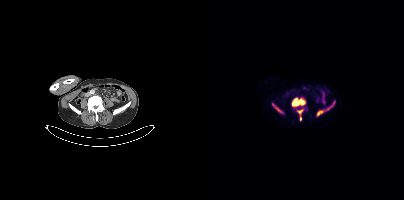
Coordinates are pixels of the whole 404×200 image, on the PET (right) panel. PSMA-avid tumor lesion bounding boxes (x1, y1, x2, y2): x1=292 y1=97 x2=305 y2=120 / x1=317 y1=101 x2=335 y2=115 / x1=272 y1=104 x2=281 y2=112.